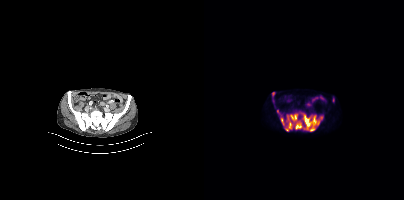
Paired axial CT (left) and PSMA PET (right), 18F tracer. Acquired on Siemens Biograph mCT Flow 20. PET matrix 200×200, 4.1 mm in-plane voxel size. Coordinates are pixels of the whole 404×200 image, on the PET (right) panel. PSMA-avid tumor lesion bounding boxes (x0,y0,x1,y1): [285,113,323,131], [280,117,284,125], [277,110,280,114], [272,92,274,96]. Small PSMA-avid focus (2 to 4 PET voxels across) near (center x, center y): (333, 99).